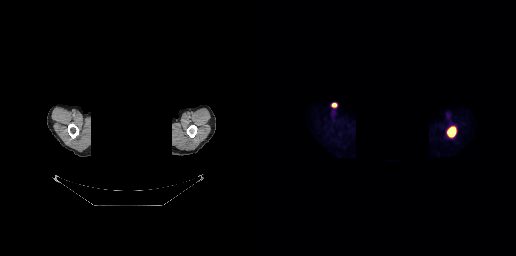
De-identified by setting a box covering the face to black before release.
Coordinates are pixels of the whole 516×256 image, on the PET (right) panel. PSMA-avid tumor lesion bounding box (x0,y0,x1,y1): [447,126,456,137].